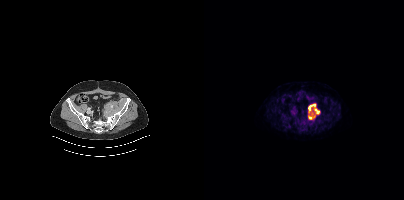
- Paired axial CT (left) and PSMA PET (right), 18F-PSMA tracer
- acquired on Siemens Biograph mCT Flow 20
Findings: Coordinates are pixels of the whole 404×200 image, on the PET (right) panel. PSMA-avid tumor lesion bounding box (x1, y1, x2, y2): x1=308 y1=103 x2=320 y2=119.